- Paired axial CT (left) and PSMA PET (right), 18F tracer
- acquired on Siemens Biograph mCT Flow 20
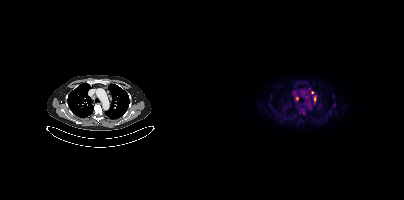
Findings: Coordinates are pixels of the whole 404×200 image, on the PET (right) panel. (showing 7 of 8 foci) PSMA-avid tumor lesion bounding boxes (x0, y0)-(x1, y1): (300, 108)-(304, 114); (314, 96)-(315, 101). Small PSMA-avid foci (2 to 4 PET voxels across) near (center x, center y): (296, 98); (309, 88); (312, 92); (334, 104); (306, 103).